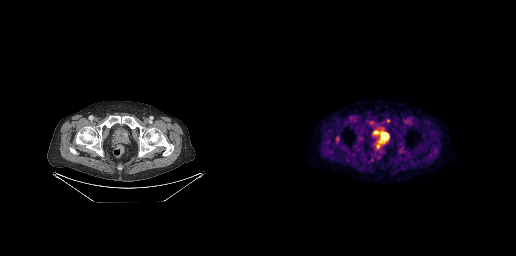
Two-panel axial: CT | PSMA PET, 18F-PSMA tracer. PET matrix 256×256, 2.7 mm in-plane voxel size. Coordinates are pixels of the whole 516×256 image, on the PET (right) panel. PSMA-avid tumor lesion bounding box (x0,y0,x1,y1): [382,134,388,138]. Small PSMA-avid foci (2 to 4 PET voxels across) near (center x, center y): (371, 122), (379, 141), (378, 145).